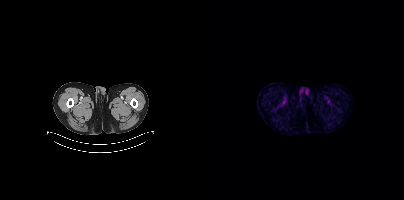
No tumor lesions annotated on this slice.